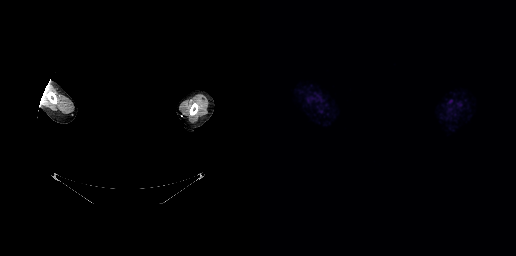
modality: PSMA PET/CT | tracer: 18F-PSMA | view: axial | de-identification: privacy mask over head
No PSMA-avid tumor lesions on this slice.